De-identified by setting a box covering the face to black before release.
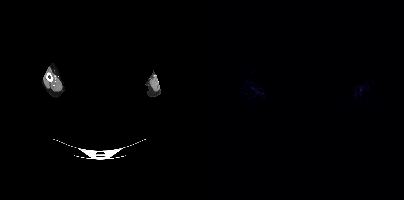
No PSMA-avid tumor lesions on this slice.